Two-panel axial: CT | PSMA PET, 68Ga tracer. Acquired on Siemens Biograph 64-4R TruePoint. Slice position z = -954 mm. PET matrix 168×168, 4.1 mm in-plane voxel size.
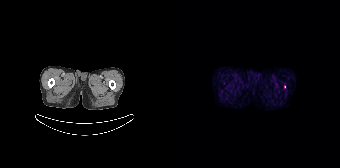
Only PSMA-avid lesion pieces thinner than 2 PET voxels on this slice (not listed).